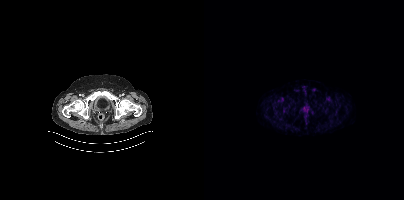
No PSMA-avid tumor lesions on this slice.